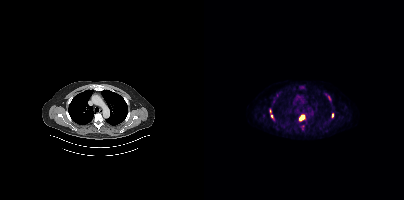
- Paired axial CT (left) and PSMA PET (right), 18F tracer
- acquired on Siemens Biograph mCT Flow 20
- PET matrix 200×200, 4.1 mm in-plane voxel size
Findings: Coordinates are pixels of the whole 404×200 image, on the PET (right) panel. (showing 3 of 5 foci) PSMA-avid tumor lesion bounding boxes (x0,y0,x1,y1): [299,114,305,121]; [332,113,333,117]. Small PSMA-avid focus (2 to 4 PET voxels across) near (center x, center y): (271, 116).